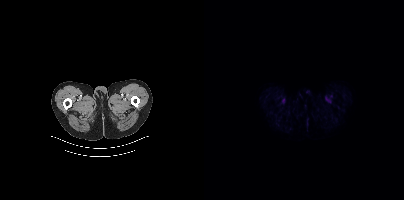
Paired axial CT (left) and PSMA PET (right), [18F]PSMA-1007 tracer. This slice has no annotated PSMA-avid lesion.